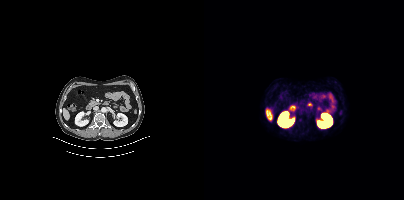
{"modality":"PSMA PET/CT","view":"axial","tracer":"68Ga-PSMA","image_size":[404,200],"boxes_on":"pet_panel","coord_format":"x0,y0,x1,y1","partial":true,"lesion_bboxes":[]}